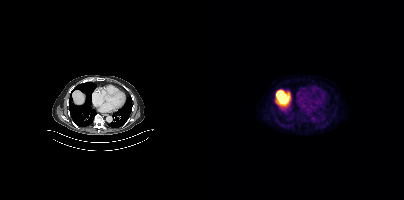
No PSMA-avid tumor lesions on this slice.
modality: PSMA PET/CT | tracer: 18F-PSMA | view: axial